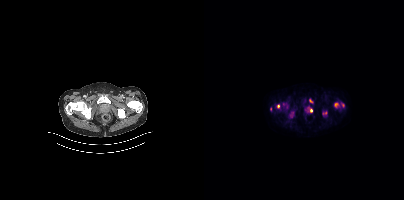
Coordinates are pixels of the whole 404×200 image, on the PET (right) panel. (showing 8 of 11 foci) PSMA-avid tumor lesion bounding boxes (x1, y1, x2, y2): x1=289 y1=112 x2=294 y2=118 | x1=334 y1=103 x2=338 y2=107 | x1=309 y1=99 x2=313 y2=103 | x1=310 y1=107 x2=312 y2=112. Small PSMA-avid foci (2 to 4 PET voxels across) near (center x, center y): (278, 106) | (343, 105) | (270, 109) | (325, 112). Paired axial CT (left) and PSMA PET (right), [18F]PSMA-1007 tracer. Acquired on Siemens Biograph mCT Flow 20. PET matrix 200×200, 4.1 mm in-plane voxel size.